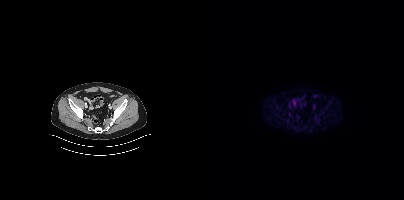
Negative for PSMA-avid disease on this slice.